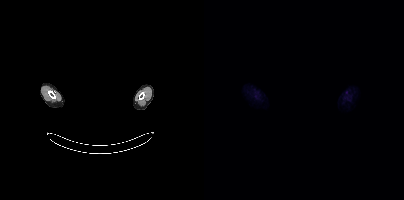
modality: PSMA PET/CT | tracer: [18F]PSMA-1007 | view: axial | PET matrix: 200×200 | redaction: privacy mask over head
This slice has no annotated PSMA-avid lesion.